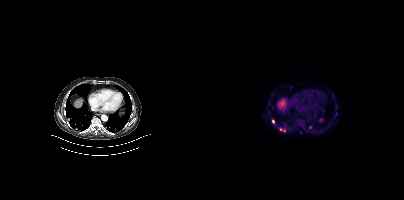
Coordinates are pixels of the whole 404×200 image, on the PET (right) panel. (showing 2 of 3 foci) PSMA-avid tumor lesion bounding box (x0, y0)-(x1, y1): (280, 128)-(285, 132). Small PSMA-avid focus (2 to 4 PET voxels across) near (center x, center y): (273, 121).
modality: PSMA PET/CT | tracer: 18F | view: axial